Technique: Left: CT. Right: PSMA PET, same axial level, 18F tracer. acquired on Siemens Biograph mCT Flow 20. slice position z = -762 mm. PET matrix 200×200, 4.1 mm in-plane voxel size.
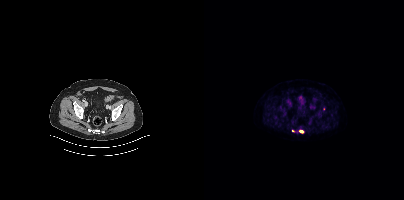
Findings: Coordinates are pixels of the whole 404×200 image, on the PET (right) panel. Small PSMA-avid foci (2 to 4 PET voxels across) near (center x, center y): (301, 131) | (293, 130).